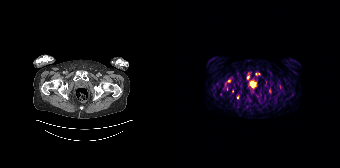
Coordinates are pixels of the whole 340×168 image, on the PET (right) panel. (showing 3 of 8 foci) PSMA-avid tumor lesion bounding box (x1, y1, x2, y2): x1=269 y1=89 x2=271 y2=93. Small PSMA-avid foci (2 to 4 PET voxels across) near (center x, center y): (248, 77); (228, 80).